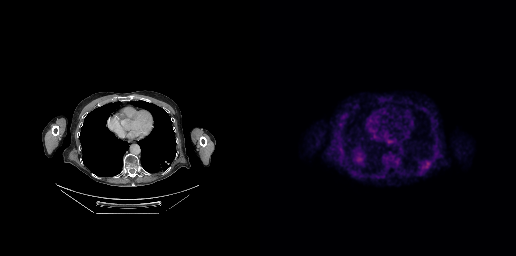
Coordinates are pixels of the whole 516×256 image, on the PET (right) panel. PSMA-avid tumor lesion bounding box (x0,y0,x1,y1): [425,162,429,167]. Two-panel axial: CT | PSMA PET, 18F-PSMA tracer. Slice 161 of 263.